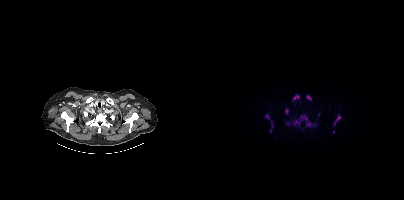
Technique: Paired axial CT (left) and PSMA PET (right), 18F-PSMA tracer. acquired on Siemens Biograph mCT Flow 20. PET matrix 200×200, 4.1 mm in-plane voxel size.
Findings: Coordinates are pixels of the whole 404×200 image, on the PET (right) panel. PSMA-avid tumor lesion bounding boxes (x0, y0)-(x1, y1): (293, 115)-(311, 126) | (265, 114)-(273, 132) | (333, 115)-(340, 125) | (292, 94)-(299, 100) | (306, 95)-(311, 100) | (285, 108)-(288, 114). Small PSMA-avid foci (2 to 4 PET voxels across) near (center x, center y): (287, 123) | (333, 132) | (318, 114) | (314, 125).